Paired axial CT (left) and PSMA PET (right), 68Ga tracer. Acquired on GE Discovery 690. Slice position z = -320 mm. PET matrix 256×256, 2.7 mm in-plane voxel size.
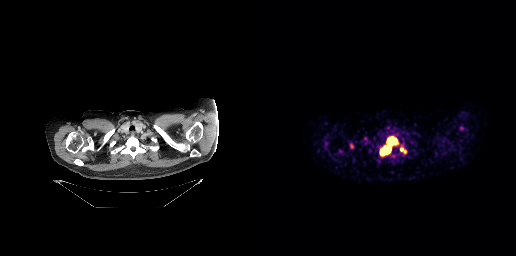
Coordinates are pixels of the whole 516×256 image, on the PET (right) panel. PSMA-avid tumor lesion bounding boxes (partial; 1 more focus not listed):
| # | x0 | y0 | x1 | y1 |
|---|---|---|---|---|
| 1 | 380 | 136 | 398 | 155 |
| 2 | 350 | 143 | 354 | 148 |
| 3 | 400 | 148 | 405 | 152 |